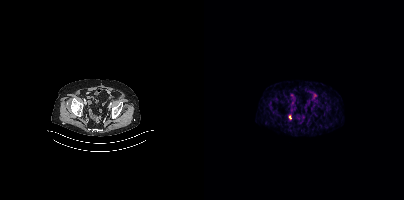
Technique: Two-panel axial: CT | PSMA PET, 68Ga tracer. acquired on Siemens Biograph mCT Flow 20. slice 78 of 385. PET matrix 200×200, 4.1 mm in-plane voxel size.
Findings: Coordinates are pixels of the whole 404×200 image, on the PET (right) panel. Small PSMA-avid focus (2 to 4 PET voxels across) near (center x, center y): (289, 116).